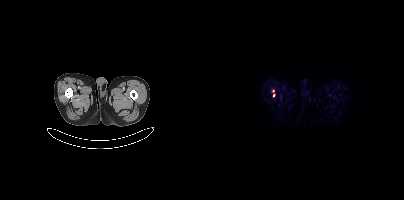
Two-panel axial: CT | PSMA PET, 18F-PSMA tracer. Acquired on Siemens Biograph mCT Flow 20. PET matrix 200×200, 4.1 mm in-plane voxel size. Coordinates are pixels of the whole 404×200 image, on the PET (right) panel. (showing 1 of 2 foci) Small PSMA-avid focus (2 to 4 PET voxels across) near (center x, center y): (273, 95).